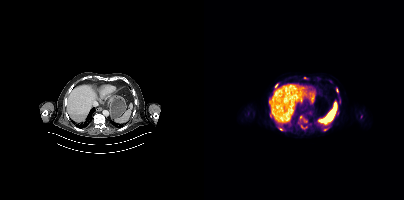
modality: PSMA PET/CT | tracer: 18F-PSMA | view: axial | PET matrix: 200×200
Coordinates are pixels of the whole 404×200 image, on the PET (right) panel. (showing 9 of 12 foci) PSMA-avid tumor lesion bounding boxes (x1, y1, x2, y2): x1=323 y1=128 x2=327 y2=130; x1=336 y1=88 x2=338 y2=92. Small PSMA-avid foci (2 to 4 PET voxels across) near (center x, center y): (276, 85); (271, 115); (280, 129); (301, 126); (274, 91); (269, 105); (300, 116).